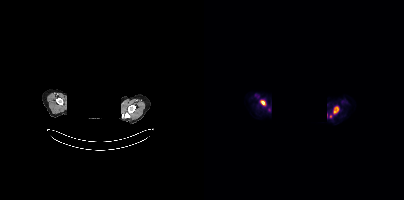
Findings: Coordinates are pixels of the whole 404×200 image, on the PET (right) panel. PSMA-avid tumor lesion bounding boxes (x0,y0,x1,y1): [333,106,338,113] [260,100,265,105]. Small PSMA-avid focus (2 to 4 PET voxels across) near (center x, center y): (330, 116).
- Two-panel axial: CT | PSMA PET, 18F tracer
- PET matrix 200×200, 4.1 mm in-plane voxel size
- de-identified by setting a box covering the face to black before release